Facial anatomy redacted by setting a rectangular region of the head to black. Two-panel axial: CT | PSMA PET, [18F]PSMA-1007 tracer. Acquired on Siemens Biograph mCT Flow 20. Slice position z = -796 mm. PET matrix 200×200, 4.1 mm in-plane voxel size.
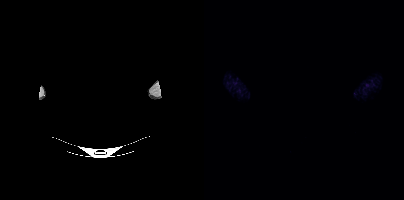
No PSMA-avid tumor lesions on this slice.